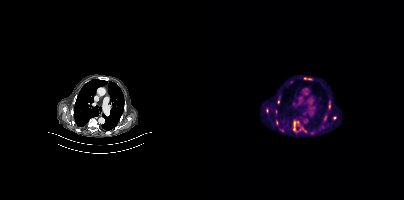
{"image_size":[404,200],"boxes_on":"pet_panel","coord_format":"x0,y0,x1,y1","lesion_bboxes":[[294,122,298,126],[266,108,268,113],[277,99,279,103]],"small_foci_centers":[[334,118],[277,121],[276,111],[325,117],[294,129],[290,82]],"modality":"PSMA PET/CT","view":"axial","tracer":"18F-PSMA"}